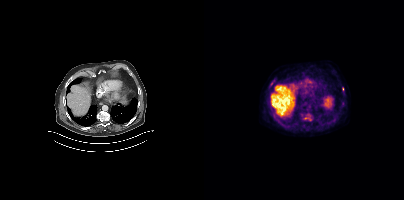
{"modality":"PSMA PET/CT","view":"axial","tracer":"18F","image_size":[404,200],"boxes_on":"pet_panel","coord_format":"x0,y0,x1,y1","lesion_bboxes":[[304,114,311,120],[270,81,273,85]],"small_foci_centers":[[342,89]]}